Technique: Left: CT. Right: PSMA PET, same axial level, [68Ga]Ga-PSMA-11 tracer. slice position z = -547 mm.
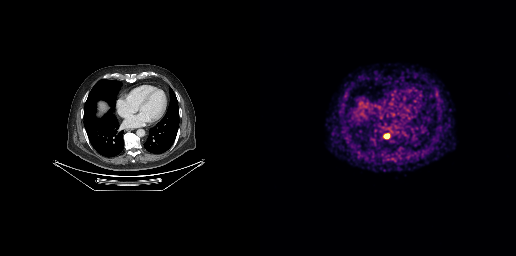
Findings: Coordinates are pixels of the whole 516×256 image, on the PET (right) panel. PSMA-avid tumor lesion bounding box (x0,y0,x1,y1): [384,134,388,138].